Left: CT. Right: PSMA PET, same axial level, 18F tracer. Acquired on Siemens Biograph mCT Flow 20. Slice position z = -622 mm. PET matrix 200×200, 4.1 mm in-plane voxel size.
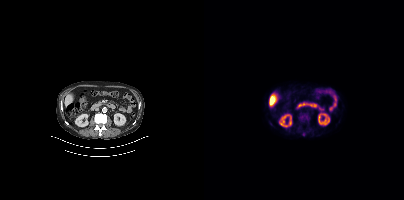
Coordinates are pixels of the whole 404×200 image, on the PET (right) panel. PSMA-avid tumor lesion bounding box (x0, y0)-(x1, y1): (300, 115)-(304, 118). Small PSMA-avid focus (2 to 4 PET voxels across) near (center x, center y): (306, 117).